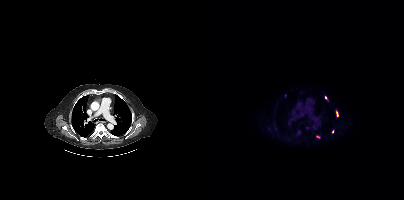
modality: PSMA PET/CT | tracer: [18F]PSMA-1007 | view: axial | PET matrix: 200×200
Coordinates are pixels of the whole 404×200 image, on the PET (right) panel. (showing 2 of 3 foci) PSMA-avid tumor lesion bounding box (x0,y0,x1,y1): [336,112,338,116]. Small PSMA-avid focus (2 to 4 PET voxels across) near (center x, center y): (317, 137).